Left: CT. Right: PSMA PET, same axial level, 18F tracer. Acquired on Siemens Biograph mCT Flow 20. Slice position z = -1253 mm.
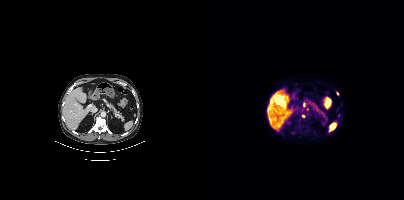
Coordinates are pixels of the whole 404×200 image, on the PET (right) panel. (showing 2 of 3 foci) Small PSMA-avid foci (2 to 4 PET voxels across) near (center x, center y): (303, 116); (337, 93).